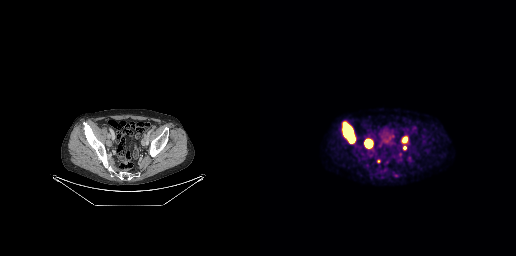
Left: CT. Right: PSMA PET, same axial level, 18F-PSMA tracer. Slice position z = -807 mm. PET matrix 256×256, 2.7 mm in-plane voxel size.
Coordinates are pixels of the whole 516×256 image, on the PET (right) panel. PSMA-avid tumor lesion bounding boxes:
| # | x0 | y0 | x1 | y1 |
|---|---|---|---|---|
| 1 | 343 | 124 | 354 | 142 |
| 2 | 365 | 140 | 372 | 147 |
| 3 | 403 | 137 | 406 | 141 |
Small PSMA-avid foci (2 to 4 PET voxels across) near (center x, center y): (404, 147); (378, 161); (379, 145).